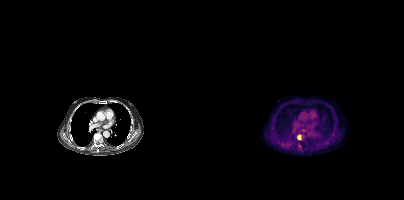
{"modality":"PSMA PET/CT","view":"axial","tracer":"[18F]PSMA-1007","image_size":[404,200],"boxes_on":"pet_panel","coord_format":"x0,y0,x1,y1","lesion_bboxes":[[297,135,300,139]],"small_foci_centers":[[300,145],[330,106]]}